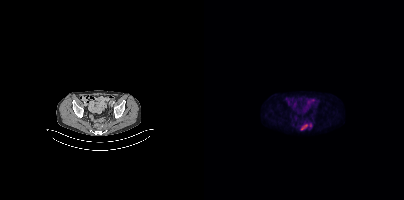
modality: PSMA PET/CT | tracer: [18F]PSMA-1007 | view: axial | PET matrix: 200×200
Coordinates are pixels of the whole 404×200 image, on the PET (right) panel. PSMA-avid tumor lesion bounding box (x0,y0,x1,y1): [301,124,307,130]. Small PSMA-avid focus (2 to 4 PET voxels across) near (center x, center y): (310, 125).